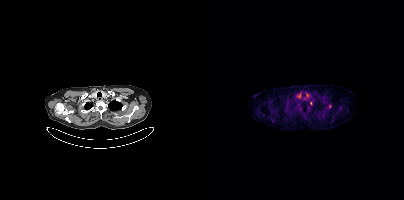
{"modality":"PSMA PET/CT","view":"axial","tracer":"18F","image_size":[404,200],"boxes_on":"pet_panel","coord_format":"x0,y0,x1,y1","lesion_bboxes":[],"small_foci_centers":[[330,106],[310,103]]}